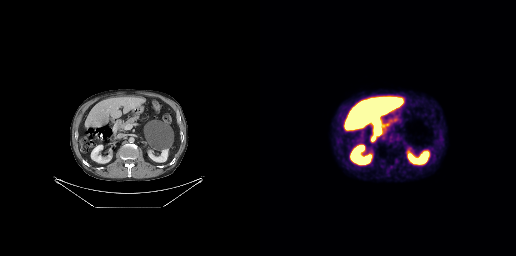
{"modality":"PSMA PET/CT","view":"axial","tracer":"18F","image_size":[516,256],"boxes_on":"pet_panel","coord_format":"x0,y0,x1,y1","psma_avid_lesions":false}